Two-panel axial: CT | PSMA PET, 18F tracer. Acquired on Siemens Biograph mCT Flow 20. Slice 142 of 466. PET matrix 200×200, 4.1 mm in-plane voxel size.
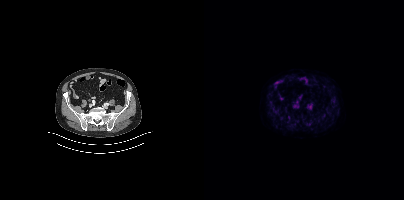
Coordinates are pixels of the whole 404×200 image, on the PET (right) panel. Small PSMA-avid focus (2 to 4 PET voxels across) near (center x, center y): (288, 117).